modality: PSMA PET/CT | tracer: [18F]PSMA-1007 | view: axial
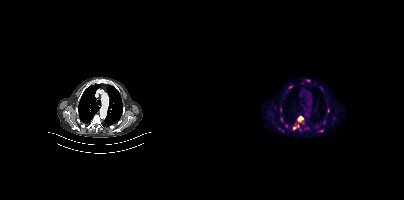
Coordinates are pixels of the whole 404×200 image, on the PET (right) panel. (showing 7 of 10 foci) PSMA-avid tumor lesion bounding boxes (x0, y0)-(x1, y1): (293, 115)-(304, 131); (306, 79)-(310, 82). Small PSMA-avid foci (2 to 4 PET voxels across) near (center x, center y): (281, 118); (321, 130); (290, 87); (305, 128); (324, 121).